Paired axial CT (left) and PSMA PET (right), 18F-PSMA tracer. Slice 218 of 407.
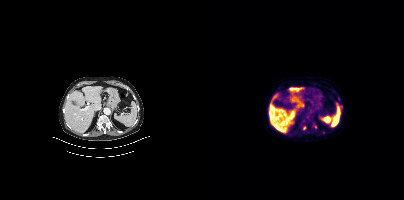
Coordinates are pixels of the whole 404×200 image, on the PET (right) panel. Small PSMA-avid foci (2 to 4 PET voxels across) near (center x, center y): (304, 127); (341, 106); (315, 126); (338, 98).